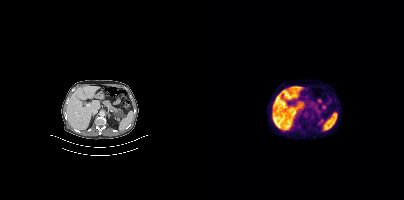
{"modality":"PSMA PET/CT","view":"axial","tracer":"18F","image_size":[404,200],"boxes_on":"pet_panel","coord_format":"x0,y0,x1,y1","psma_avid_lesions":false}